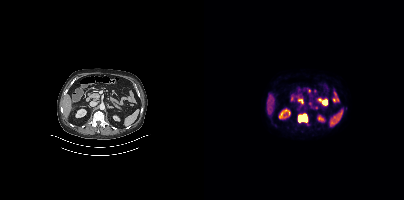
{"modality":"PSMA PET/CT","view":"axial","tracer":"18F-PSMA","image_size":[404,200],"boxes_on":"pet_panel","coord_format":"x0,y0,x1,y1","partial":true,"lesion_bboxes":[[298,113,307,122]]}